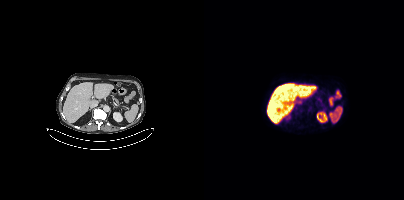
This slice has no annotated PSMA-avid lesion.